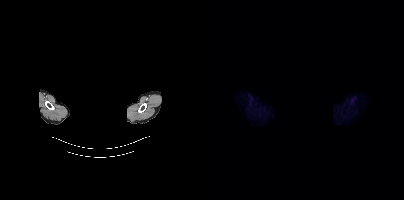
Privacy masking over the head, with the pixels inside a rectangle set to black. Paired axial CT (left) and PSMA PET (right), 18F tracer. Slice 370 of 427. Negative for PSMA-avid disease on this slice.